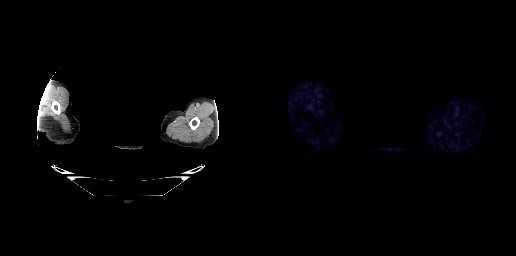
An anonymization step blacked out a rectangle over the head in this scan.
No tumor lesions annotated on this slice.